modality: PSMA PET/CT | tracer: 68Ga-PSMA | view: axial
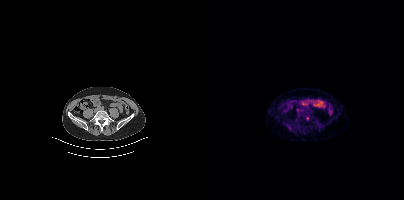
Coordinates are pixels of the whole 404×200 image, on the PET (right) panel. Small PSMA-avid focus (2 to 4 PET voxels across) near (center x, center y): (307, 118).